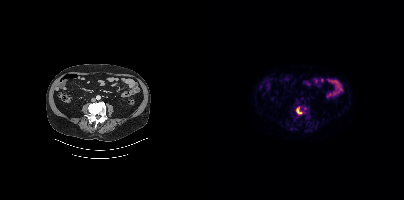
Findings: Coordinates are pixels of the whole 404×200 image, on the PET (right) panel. (showing 1 of 2 foci) PSMA-avid tumor lesion bounding box (x0, y0)-(x1, y1): (296, 107)-(302, 114).
Technique: Two-panel axial: CT | PSMA PET, 18F tracer. acquired on Siemens Biograph mCT Flow 20. slice position z = -765 mm.